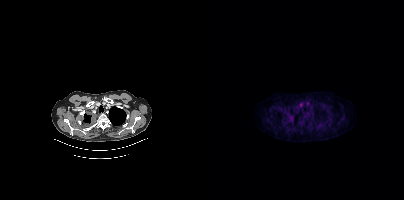
This slice has no annotated PSMA-avid lesion. Two-panel axial: CT | PSMA PET, 18F-PSMA tracer.